An anonymization step blacked out a rectangle over the head in this scan. Paired axial CT (left) and PSMA PET (right), 18F tracer. Acquired on Siemens Biograph mCT Flow 20. Slice 379 of 423.
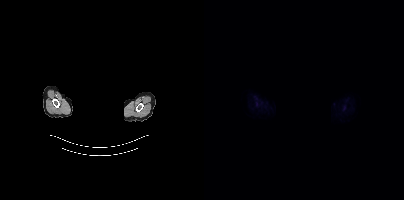
Negative for PSMA-avid disease on this slice.